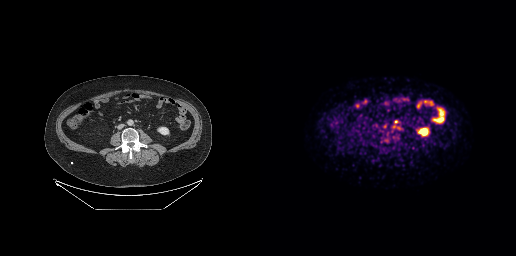
Coordinates are pixels of the whole 516×256 image, on the PET (right) panel. Small PSMA-avid focus (2 to 4 PET voxels across) near (center x, center y): (396, 121). Paired axial CT (left) and PSMA PET (right), 18F-PSMA tracer. Acquired on GE Discovery 690.